- Left: CT. Right: PSMA PET, same axial level, 18F-PSMA tracer
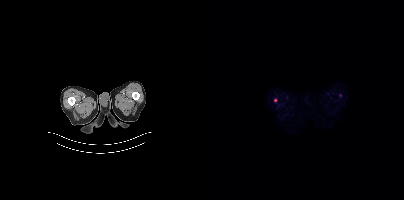
Findings: Coordinates are pixels of the whole 404×200 image, on the PET (right) panel. Small PSMA-avid focus (2 to 4 PET voxels across) near (center x, center y): (275, 99).